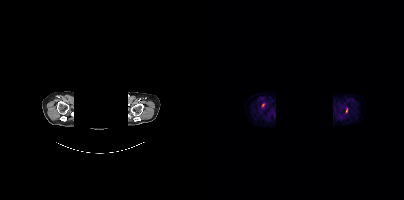
{"modality":"PSMA PET/CT","view":"axial","tracer":"[18F]PSMA-1007","image_size":[404,200],"boxes_on":"pet_panel","coord_format":"x0,y0,x1,y1","deidentification":"head region blacked out before release","partial":true,"lesion_bboxes":[[346,108,347,112]]}